Paired axial CT (left) and PSMA PET (right), [18F]PSMA-1007 tracer.
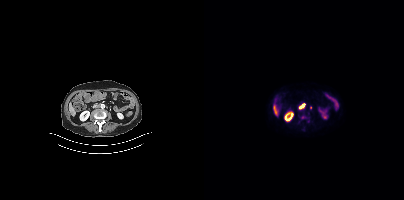
Coordinates are pixels of the whole 404×200 image, on the PET (right) panel. PSMA-avid tumor lesion bounding boxes:
| # | x0 | y0 | x1 | y1 |
|---|---|---|---|---|
| 1 | 299 | 104 | 305 | 108 |